Technique: Two-panel axial: CT | PSMA PET, 18F-PSMA tracer. acquired on Siemens Biograph mCT Flow 20. slice 26 of 405. PET matrix 200×200, 4.1 mm in-plane voxel size.
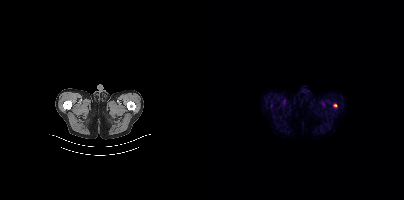
Findings: Coordinates are pixels of the whole 404×200 image, on the PET (right) panel. Small PSMA-avid focus (2 to 4 PET voxels across) near (center x, center y): (335, 105).